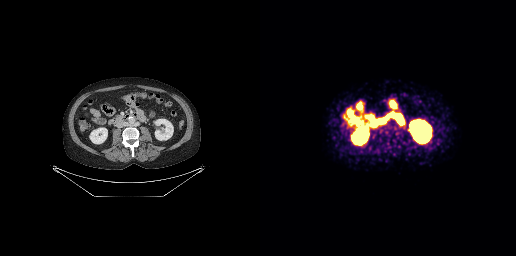
Only PSMA-avid lesion pieces thinner than 2 PET voxels on this slice (not listed).